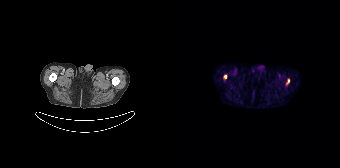
Paired axial CT (left) and PSMA PET (right), 68Ga tracer. Coordinates are pixels of the whole 340×168 image, on the PET (right) panel. PSMA-avid tumor lesion bounding box (x0, y0)-(x1, y1): (287, 79)-(289, 83). Small PSMA-avid focus (2 to 4 PET voxels across) near (center x, center y): (225, 76).